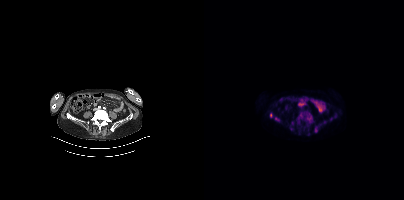
Coordinates are pixels of the whole 404×200 image, on the PET (right) panel. PSMA-avid tumor lesion bounding boxes (partial; 1 more focus not listed):
| # | x0 | y0 | x1 | y1 |
|---|---|---|---|---|
| 1 | 305 | 115 | 312 | 122 |
| 2 | 315 | 126 | 317 | 132 |
| 3 | 270 | 113 | 272 | 117 |
| 4 | 275 | 117 | 279 | 120 |
| 5 | 298 | 116 | 300 | 120 |
Paired axial CT (left) and PSMA PET (right), 18F tracer.